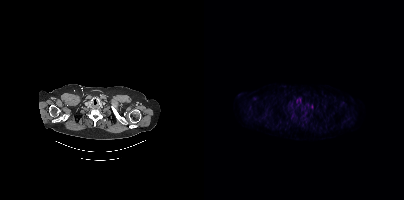
Only PSMA-avid lesion pieces thinner than 2 PET voxels on this slice (not listed).